modality: PSMA PET/CT | tracer: 18F-PSMA | view: axial
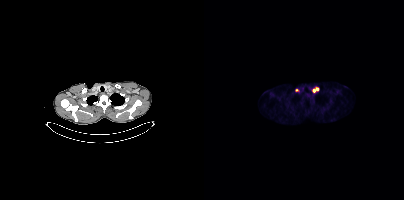
Coordinates are pixels of the whole 404×200 image, on the PET (right) panel. PSMA-avid tumor lesion bounding box (x0, y0)-(x1, y1): (313, 87)-(318, 91). Small PSMA-avid focus (2 to 4 PET voxels across) near (center x, center y): (296, 90).